Paired axial CT (left) and PSMA PET (right), 18F tracer. PET matrix 200×200, 4.1 mm in-plane voxel size.
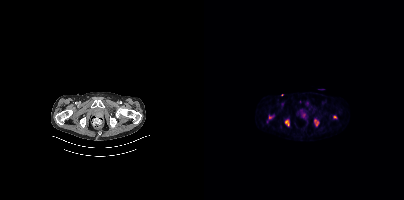
Coordinates are pixels of the whole 404×200 image, on the PET (right) panel. PSMA-avid tumor lesion bounding boxes (x0,y0,x1,y1): [314,119,318,125], [285,120,289,125]. Small PSMA-avid focus (2 to 4 PET voxels across) near (center x, center y): (334, 116).